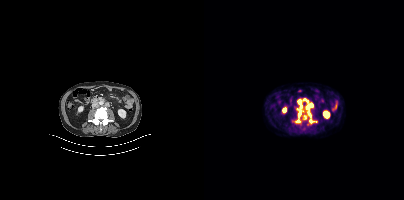
Left: CT. Right: PSMA PET, same axial level, 18F-PSMA tracer.
Coordinates are pixels of the whole 404×200 image, on the PET (right) panel. PSMA-avid tumor lesion bounding boxes (partial; 1 more focus not listed):
| # | x0 | y0 | x1 | y1 |
|---|---|---|---|---|
| 1 | 306 | 103 | 316 | 123 |
| 2 | 295 | 110 | 303 | 122 |
| 3 | 298 | 99 | 302 | 108 |
| 4 | 303 | 98 | 308 | 102 |
| 5 | 304 | 115 | 306 | 119 |